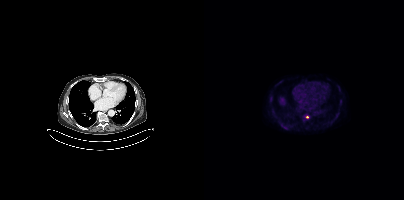
{"modality":"PSMA PET/CT","view":"axial","tracer":"18F","image_size":[404,200],"boxes_on":"pet_panel","coord_format":"x0,y0,x1,y1","lesion_bboxes":[],"small_foci_centers":[[285,127],[306,117]]}